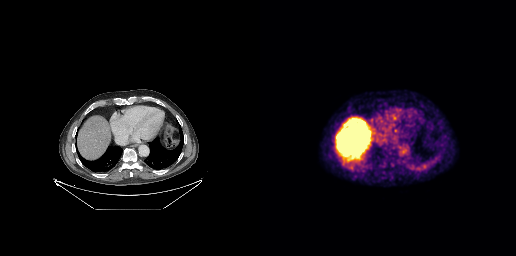
Findings: Negative for PSMA-avid disease on this slice.
Technique: Paired axial CT (left) and PSMA PET (right), 18F-PSMA tracer. acquired on GE Discovery 690. slice position z = -295 mm.